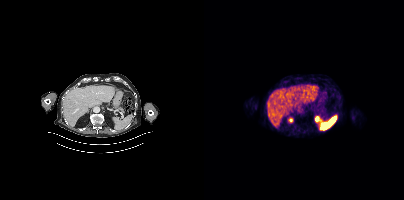
No PSMA-avid tumor lesions on this slice.